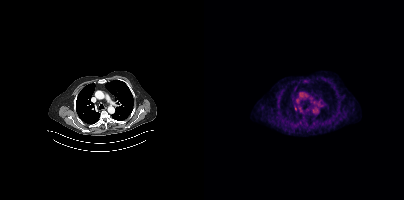
Technique: Paired axial CT (left) and PSMA PET (right), [18F]PSMA-1007 tracer. acquired on Siemens Biograph mCT Flow 20.
Findings: No PSMA-avid tumor lesions on this slice.